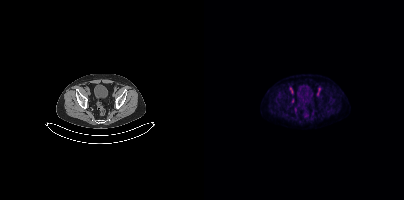
Findings: Coordinates are pixels of the whole 404×200 image, on the PET (right) panel. Small PSMA-avid focus (2 to 4 PET voxels across) near (center x, center y): (292, 100).
Technique: Two-panel axial: CT | PSMA PET, [18F]PSMA-1007 tracer. acquired on Siemens Biograph mCT Flow 20. PET matrix 200×200, 4.1 mm in-plane voxel size.